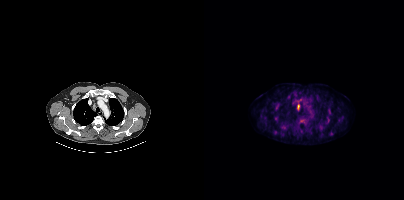
{"modality":"PSMA PET/CT","view":"axial","tracer":"18F","image_size":[404,200],"boxes_on":"pet_panel","coord_format":"x0,y0,x1,y1","partial":true,"lesion_bboxes":[[297,105,299,109]],"small_foci_centers":[[300,99]]}